Technique: Left: CT. Right: PSMA PET, same axial level, 18F-PSMA tracer. slice 156 of 425. PET matrix 200×200, 4.1 mm in-plane voxel size.
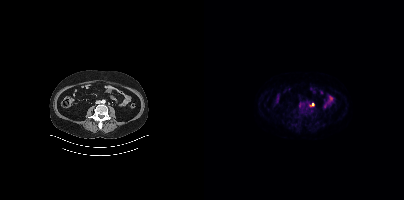
Findings: Coordinates are pixels of the whole 404×200 image, on the PET (right) panel. PSMA-avid tumor lesion bounding box (x0, y0)-(x1, y1): (310, 103)-(314, 106).